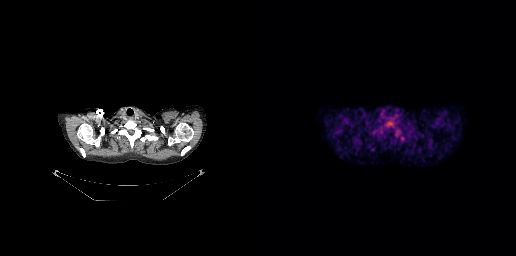
{"modality":"PSMA PET/CT","view":"axial","tracer":"18F","image_size":[516,256],"boxes_on":"pet_panel","coord_format":"x0,y0,x1,y1","lesion_bboxes":[[384,118,394,127]]}